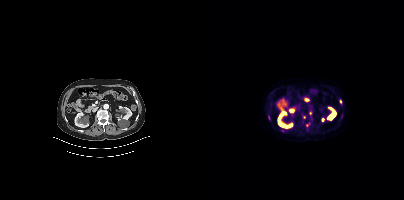
Technique: Left: CT. Right: PSMA PET, same axial level, [18F]PSMA-1007 tracer. slice position z = -1285 mm. PET matrix 200×200, 4.1 mm in-plane voxel size.
Findings: Coordinates are pixels of the whole 404×200 image, on the PET (right) panel. (showing 4 of 5 foci) PSMA-avid tumor lesion bounding box (x0, y0)-(x1, y1): (268, 115)-(270, 120). Small PSMA-avid foci (2 to 4 PET voxels across) near (center x, center y): (307, 125) / (340, 101) / (310, 113).